Technique: Paired axial CT (left) and PSMA PET (right), [18F]PSMA-1007 tracer. slice position z = -928 mm.
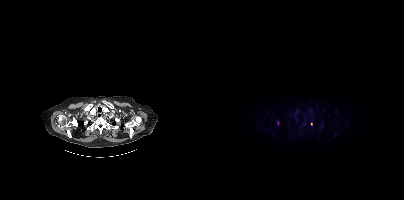
Findings: Coordinates are pixels of the whole 404×200 image, on the PET (right) panel. (showing 2 of 3 foci) Small PSMA-avid foci (2 to 4 PET voxels across) near (center x, center y): (311, 123) / (304, 123).